modality: PSMA PET/CT | tracer: 18F-PSMA | view: axial
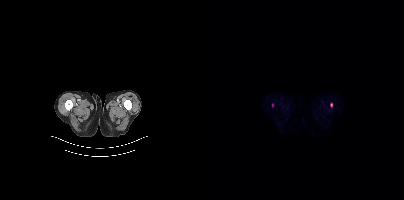
Coordinates are pixels of the whole 404×200 image, on the PET (right) panel. PSMA-avid tumor lesion bounding box (x0, y0)-(x1, y1): (330, 103)-(332, 107). Small PSMA-avid focus (2 to 4 PET voxels across) near (center x, center y): (272, 105).